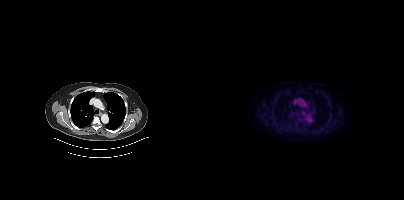
Technique: Two-panel axial: CT | PSMA PET, [18F]PSMA-1007 tracer. acquired on Siemens Biograph mCT Flow 20.
Findings: No tumor lesions annotated on this slice.